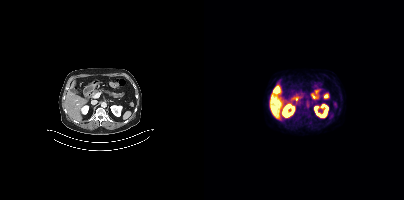
{"modality":"PSMA PET/CT","view":"axial","tracer":"18F-PSMA","image_size":[404,200],"boxes_on":"pet_panel","coord_format":"x0,y0,x1,y1","psma_avid_lesions":false}